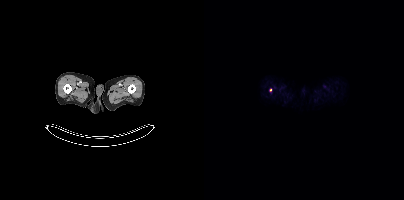
{"modality":"PSMA PET/CT","view":"axial","tracer":"[18F]PSMA-1007","image_size":[404,200],"boxes_on":"pet_panel","coord_format":"x0,y0,x1,y1","lesion_bboxes":[],"small_foci_centers":[[270,90]]}